Paired axial CT (left) and PSMA PET (right), 18F tracer.
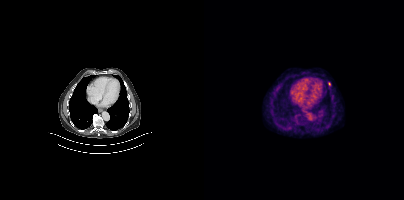
Coordinates are pixels of the whole 404×200 image, on the PET (right) panel. PSMA-avid tumor lesion bounding box (x1, y1, x2, y2): x1=328 y1=82 x2=330 y2=86.